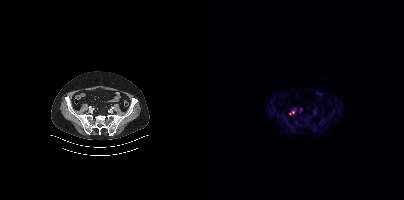
Coordinates are pixels of the whole 404×200 image, on the PET (right) panel. (showing 1 of 2 foci) Small PSMA-avid focus (2 to 4 PET voxels across) near (center x, center y): (293, 112). Paired axial CT (left) and PSMA PET (right), 18F-PSMA tracer. Slice 115 of 425.